Two-panel axial: CT | PSMA PET, 68Ga tracer. Acquired on Siemens Biograph 64-4R TruePoint. Slice 29 of 195.
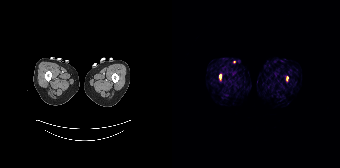
Coordinates are pixels of the whole 340×168 image, on the PET (right) panel. Small PSMA-avid foci (2 to 4 PET voxels across) near (center x, center y): (220, 76); (287, 78).